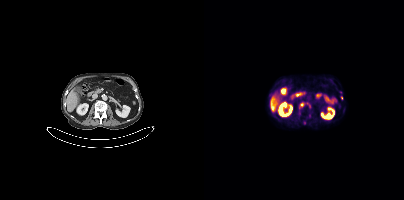
Coordinates are pixels of the whole 404×200 image, on the PET (right) panel. Small PSMA-avid foci (2 to 4 PET voxels across) near (center x, center y): (301, 104), (342, 98).